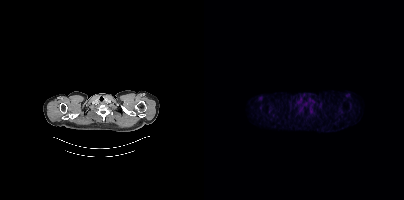
- Paired axial CT (left) and PSMA PET (right), 18F-PSMA tracer
- acquired on Siemens Biograph mCT Flow 20
Findings: This slice has no annotated PSMA-avid lesion.